- Left: CT. Right: PSMA PET, same axial level, 18F tracer
- slice 366 of 462
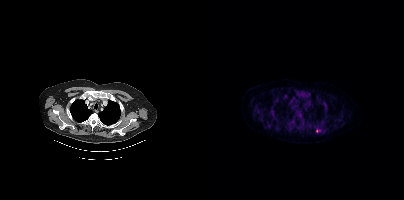
Findings: Coordinates are pixels of the whole 404×200 image, on the PET (right) panel. (showing 1 of 2 foci) Small PSMA-avid focus (2 to 4 PET voxels across) near (center x, center y): (317, 130).